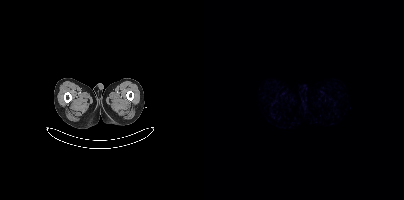
{"modality":"PSMA PET/CT","view":"axial","tracer":"68Ga","image_size":[404,200],"boxes_on":"pet_panel","coord_format":"x0,y0,x1,y1","psma_avid_lesions":false}